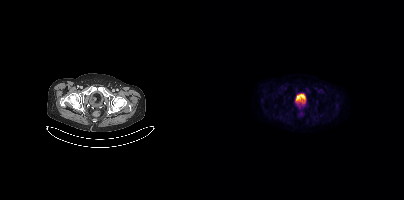
modality: PSMA PET/CT | tracer: [18F]PSMA-1007 | view: axial
Negative for PSMA-avid disease on this slice.